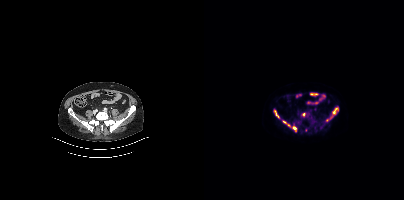
{"modality":"PSMA PET/CT","view":"axial","tracer":"18F-PSMA","image_size":[404,200],"boxes_on":"pet_panel","coord_format":"x0,y0,x1,y1","partial":true,"lesion_bboxes":[[332,107,338,114],[274,110,279,117],[293,126,296,131]],"small_foci_centers":[[303,114],[284,122],[288,125]]}